modality: PSMA PET/CT | tracer: 18F-PSMA | view: axial | PET matrix: 200×200
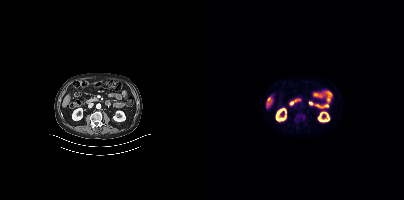
Negative for PSMA-avid disease on this slice.